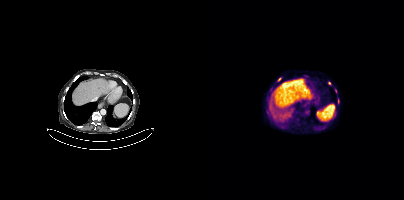
Coordinates are pixels of the whole 404×200 image, on the PET (right) panel. (showing 5 of 7 foci) PSMA-avid tumor lesion bounding box (x0,y0,x1,y1): [338,99,339,103]. Small PSMA-avid foci (2 to 4 PET voxels across) near (center x, center y): (279, 79); (329, 83); (275, 122); (334, 105).